Two-panel axial: CT | PSMA PET, [18F]PSMA-1007 tracer. Acquired on Siemens Biograph mCT Flow 20. Slice 29 of 389. PET matrix 200×200, 4.1 mm in-plane voxel size.
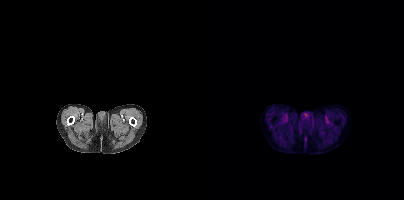
No tumor lesions annotated on this slice.